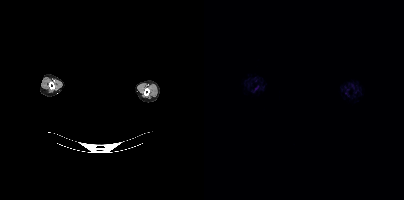
Privacy masking over the head, with the pixels inside a rectangle set to black. Paired axial CT (left) and PSMA PET (right), 18F tracer. Acquired on Siemens Biograph mCT Flow 20. PET matrix 200×200, 4.1 mm in-plane voxel size. No PSMA-avid tumor lesions on this slice.